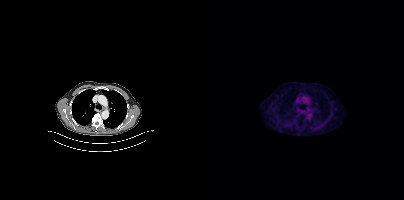
- Left: CT. Right: PSMA PET, same axial level, 18F-PSMA tracer
- PET matrix 200×200, 4.1 mm in-plane voxel size
Findings: No tumor lesions annotated on this slice.